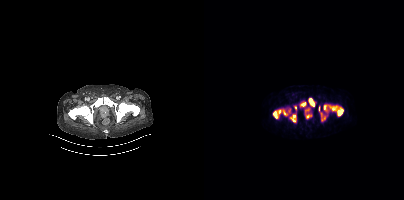
Findings: No PSMA-avid tumor lesions on this slice.
Technique: Two-panel axial: CT | PSMA PET, [68Ga]Ga-PSMA-11 tracer. slice position z = 382 mm. PET matrix 200×200, 4.1 mm in-plane voxel size.